Left: CT. Right: PSMA PET, same axial level, [68Ga]Ga-PSMA-11 tracer. Acquired on Siemens Biograph mCT Flow 20. PET matrix 200×200, 4.1 mm in-plane voxel size.
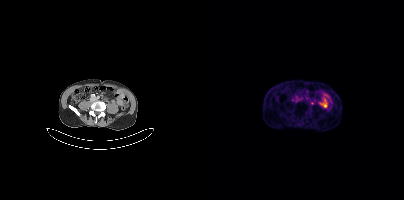
Negative for PSMA-avid disease on this slice.